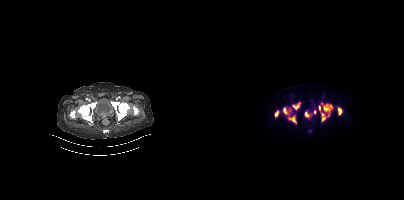
Paired axial CT (left) and PSMA PET (right), 68Ga-PSMA tracer. No PSMA-avid tumor lesions on this slice.